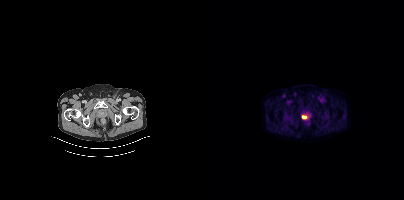
Findings: Coordinates are pixels of the whole 404×200 image, on the PET (right) panel. PSMA-avid tumor lesion bounding box (x0,y0,x1,y1): [302,115,307,119].
- Left: CT. Right: PSMA PET, same axial level, [18F]PSMA-1007 tracer
- acquired on Siemens Biograph mCT Flow 20
- slice 48 of 397